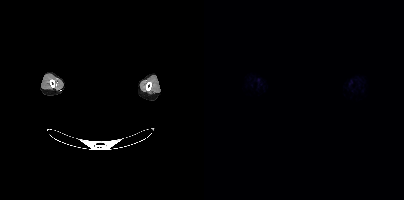
Technique: Left: CT. Right: PSMA PET, same axial level, 18F tracer.
Note: Head region blanked for anonymization (face removed).
Findings: This slice has no annotated PSMA-avid lesion.